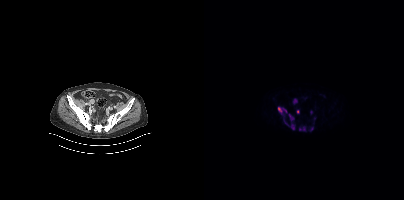
Coordinates are pixels of the whole 404×200 image, on the PET (right) panel. PSMA-avid tumor lesion bounding boxes (x0, y0)-(x1, y1): (289, 114)-(294, 121); (309, 126)-(313, 131); (299, 126)-(305, 130); (293, 98)-(297, 103); (291, 124)-(294, 129); (278, 107)-(281, 112). Small PSMA-avid foci (2 to 4 PET voxels across) near (center x, center y): (297, 111); (311, 112); (287, 124).